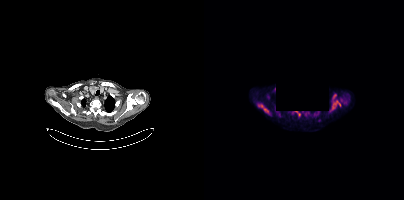
De-identified by setting a rectangular region to black. Two-panel axial: CT | PSMA PET, 18F-PSMA tracer. Slice position z = 264 mm. PET matrix 200×200, 4.1 mm in-plane voxel size. Coordinates are pixels of the whole 404×200 image, on the PET (right) panel. PSMA-avid tumor lesion bounding boxes (x0,y0,x1,y1): [332,100,340,109] [261,105,269,114].